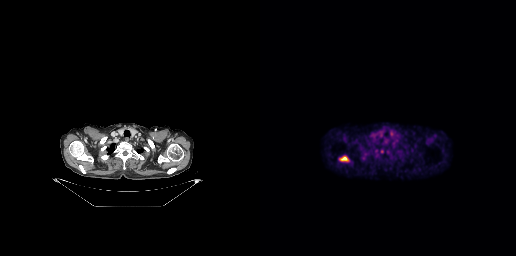
Paired axial CT (left) and PSMA PET (right), 18F-PSMA tracer. Acquired on GE Discovery 690. PET matrix 256×256, 2.7 mm in-plane voxel size.
Coordinates are pixels of the whole 516×256 image, on the PET (right) panel. PSMA-avid tumor lesion bounding boxes:
| # | x0 | y0 | x1 | y1 |
|---|---|---|---|---|
| 1 | 339 | 155 | 349 | 161 |